Technique: Paired axial CT (left) and PSMA PET (right), 68Ga tracer. slice 23 of 263. PET matrix 256×256, 2.7 mm in-plane voxel size.
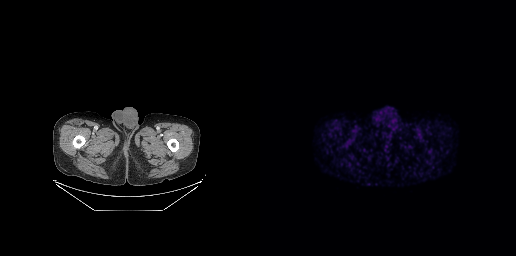
Findings: No PSMA-avid tumor lesions on this slice.